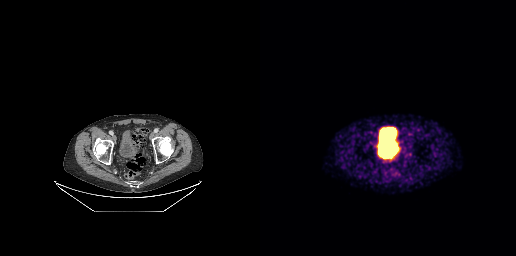
{"modality":"PSMA PET/CT","view":"axial","tracer":"68Ga","image_size":[516,256],"boxes_on":"pet_panel","coord_format":"x0,y0,x1,y1","psma_avid_lesions":false}